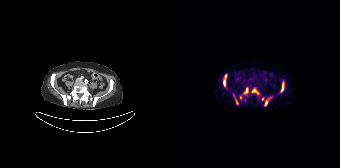
Technique: Paired axial CT (left) and PSMA PET (right), 68Ga tracer.
Findings: Coordinates are pixels of the whole 340×168 image, on the PET (right) panel. (showing 8 of 9 foci) PSMA-avid tumor lesion bounding boxes (x0,y0,x1,y1): [223,74,226,86], [264,97,271,106], [280,81,284,92], [252,88,258,94], [244,87,248,94], [235,99,238,104]. Small PSMA-avid foci (2 to 4 PET voxels across) near (center x, center y): (240, 97), (262, 99).